Technique: Left: CT. Right: PSMA PET, same axial level, 18F-PSMA tracer. slice 197 of 401.
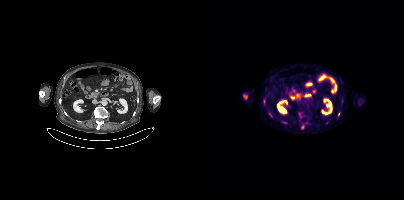
Findings: Coordinates are pixels of the whole 404×200 image, on the PET (right) panel. (showing 5 of 6 foci) PSMA-avid tumor lesion bounding boxes (x0, y0)-(x1, y1): (301, 124)-(304, 129) | (263, 99)-(265, 104) | (281, 121)-(285, 123). Small PSMA-avid foci (2 to 4 PET voxels across) near (center x, center y): (270, 114) | (338, 114).